Left: CT. Right: PSMA PET, same axial level, [18F]PSMA-1007 tracer. Acquired on Siemens Biograph mCT Flow 20. Slice position z = -340 mm. PET matrix 200×200, 4.1 mm in-plane voxel size.
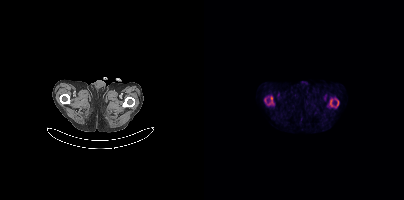
Coordinates are pixels of the whole 404×200 image, on the PET (right) panel. (showing 2 of 4 foci) PSMA-avid tumor lesion bounding box (x0,y0,x1,y1): [337,101,338,105]. Small PSMA-avid focus (2 to 4 PET voxels across) near (center x, center y): (271, 98).